Two-panel axial: CT | PSMA PET, [18F]PSMA-1007 tracer. Slice position z = -357 mm. PET matrix 200×200, 4.1 mm in-plane voxel size.
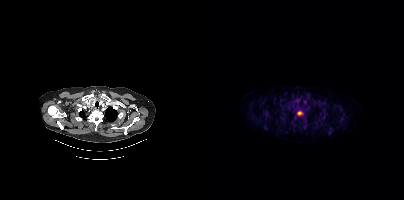
Coordinates are pixels of the whole 404×200 image, on the PET (right) panel. PSMA-avid tumor lesion bounding box (x1, y1, x2, y2): x1=297 y1=111 x2=301 y2=115. Small PSMA-avid focus (2 to 4 PET voxels across) near (center x, center y): (330, 132).